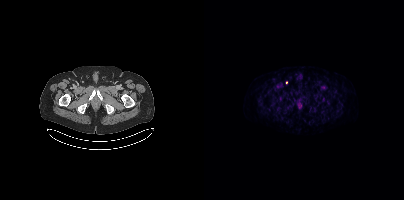
{"image_size":[404,200],"boxes_on":"pet_panel","coord_format":"x0,y0,x1,y1","lesion_bboxes":[],"small_foci_centers":[[286,82]],"modality":"PSMA PET/CT","view":"axial","tracer":"18F"}